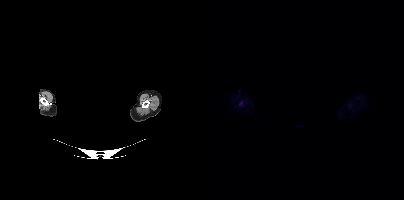
Coordinates are pixels of the whole 404×200 image, on the PET (right) panel. Small PSMA-avid focus (2 to 4 PET voxels across) near (center x, center y): (240, 104). De-identified by setting a box covering the face to black before release. Left: CT. Right: PSMA PET, same axial level, 18F-PSMA tracer.